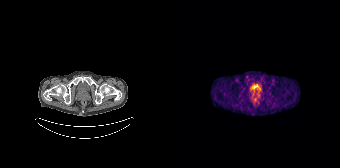
Coordinates are pixels of the whole 340×168 image, on the PET (right) panel. Small PSMA-avid focus (2 to 4 PET voxels across) near (center x, center y): (253, 93).